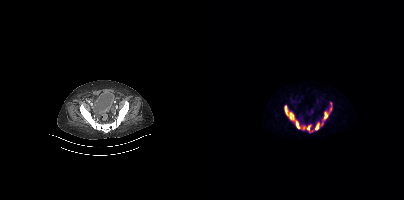
Findings: Negative for PSMA-avid disease on this slice.
- Two-panel axial: CT | PSMA PET, 68Ga-PSMA tracer
- slice 93 of 397
- PET matrix 200×200, 4.1 mm in-plane voxel size